- Two-panel axial: CT | PSMA PET, 18F-PSMA tracer
- slice 72 of 263
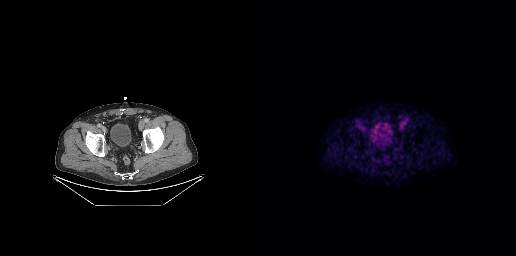
Findings: No tumor lesions annotated on this slice.